- Paired axial CT (left) and PSMA PET (right), [18F]PSMA-1007 tracer
- slice position z = -571 mm
- PET matrix 200×200, 4.1 mm in-plane voxel size
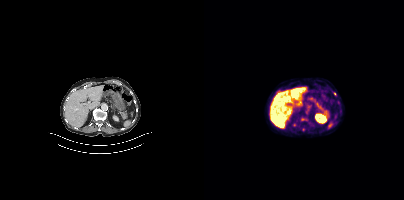
Findings: Coordinates are pixels of the whole 404×200 image, on the PET (right) panel. (showing 1 of 2 foci) Small PSMA-avid focus (2 to 4 PET voxels across) near (center x, center y): (334, 94).